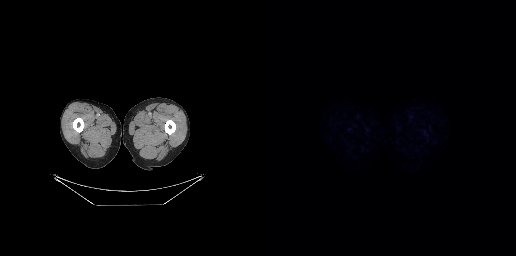
Negative for PSMA-avid disease on this slice.